- Left: CT. Right: PSMA PET, same axial level, 18F tracer
- acquired on Siemens Biograph mCT Flow 20
- slice 151 of 411
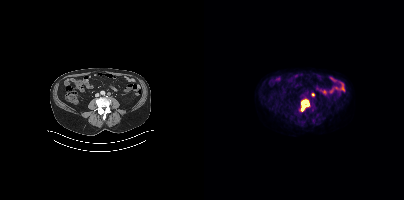
Findings: Coordinates are pixels of the whole 404×200 image, on the PET (right) panel. (showing 1 of 2 foci) PSMA-avid tumor lesion bounding box (x1, y1, x2, y2): x1=300 y1=99 x2=309 y2=111.